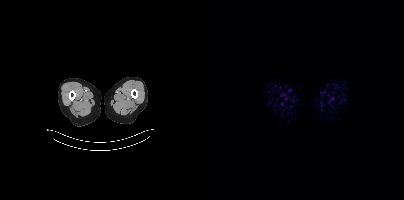
Technique: Two-panel axial: CT | PSMA PET, 18F-PSMA tracer. slice 4 of 423. PET matrix 200×200, 4.1 mm in-plane voxel size.
Findings: No tumor lesions annotated on this slice.